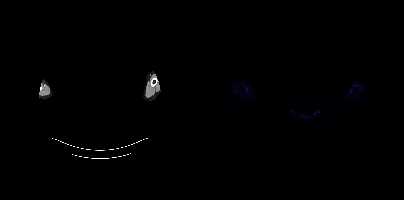
Technique: Paired axial CT (left) and PSMA PET (right), 68Ga-PSMA tracer. acquired on Siemens Biograph mCT Flow 20.
Note: The head region is masked for de-identification.
Findings: No PSMA-avid tumor lesions on this slice.